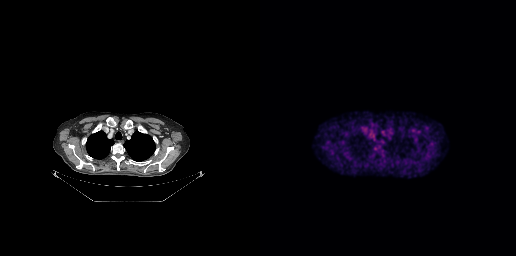
Paired axial CT (left) and PSMA PET (right), 18F tracer. Slice 216 of 263. PET matrix 256×256, 2.7 mm in-plane voxel size. Only PSMA-avid lesion pieces thinner than 2 PET voxels on this slice (not listed).